Technique: Left: CT. Right: PSMA PET, same axial level, [68Ga]Ga-PSMA-11 tracer. slice position z = -1060 mm.
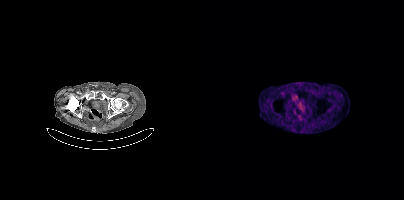
Findings: Coordinates are pixels of the whole 404×200 image, on the PET (right) panel. PSMA-avid tumor lesion bounding boxes (x0, y0)-(x1, y1): (294, 96)-(298, 99) / (300, 105)-(302, 109).